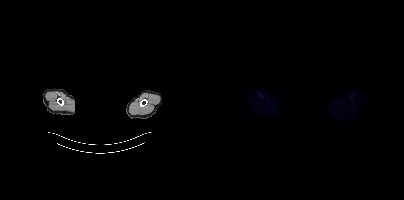
This slice has no annotated PSMA-avid lesion. Two-panel axial: CT | PSMA PET, 18F tracer. Acquired on Siemens Biograph mCT Flow 20. Head region blanked for anonymization (face removed).